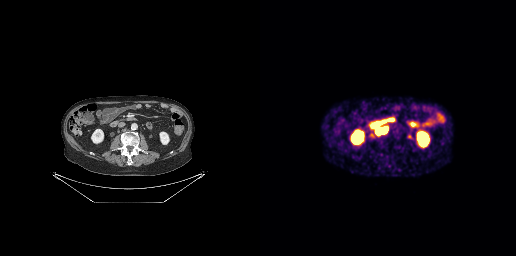
Technique: Paired axial CT (left) and PSMA PET (right), 68Ga-PSMA tracer. acquired on GE Discovery 690. PET matrix 256×256, 2.7 mm in-plane voxel size.
Findings: Coordinates are pixels of the whole 516×256 image, on the PET (right) panel. PSMA-avid tumor lesion bounding box (x0,y0,x1,y1): [376,128,387,133].